Technique: Left: CT. Right: PSMA PET, same axial level, [18F]PSMA-1007 tracer. acquired on GE Discovery 690. slice position z = -902 mm.
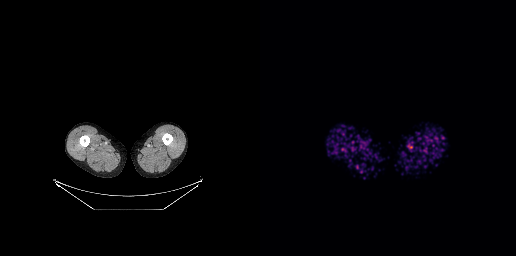
Findings: No tumor lesions annotated on this slice.